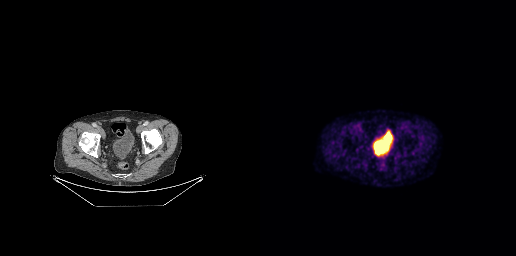
- Paired axial CT (left) and PSMA PET (right), [18F]PSMA-1007 tracer
- slice position z = -764 mm
- PET matrix 256×256, 2.7 mm in-plane voxel size
Findings: This slice has no annotated PSMA-avid lesion.